Left: CT. Right: PSMA PET, same axial level, 18F-PSMA tracer. PET matrix 200×200, 4.1 mm in-plane voxel size.
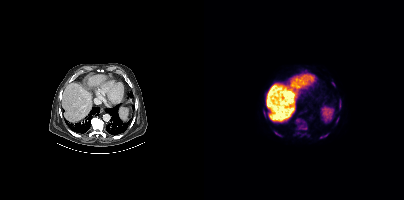
Coordinates are pixels of the whole 404×200 image, on the PET (right) panel. (showing 7 of 10 foci) PSMA-avid tumor lesion bounding boxes (x0, y0)-(x1, y1): (296, 118)-(307, 129); (274, 130)-(280, 136); (323, 133)-(328, 137). Small PSMA-avid foci (2 to 4 PET voxels across) near (center x, center y): (333, 83); (337, 119); (268, 118); (297, 132).